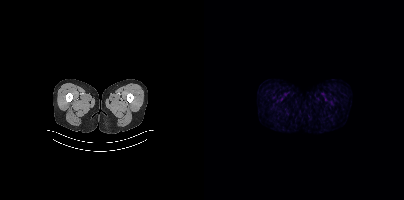
Two-panel axial: CT | PSMA PET, 18F tracer. PET matrix 200×200, 4.1 mm in-plane voxel size. Negative for PSMA-avid disease on this slice.